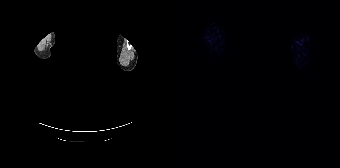
{"modality":"PSMA PET/CT","view":"axial","tracer":"18F","image_size":[340,168],"boxes_on":"pet_panel","coord_format":"x0,y0,x1,y1","de-identification":"head region blanked (face removed)","psma_avid_lesions":false}